modality: PSMA PET/CT | tracer: 68Ga-PSMA | view: axial
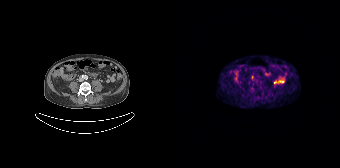
Only PSMA-avid lesion pieces thinner than 2 PET voxels on this slice (not listed).